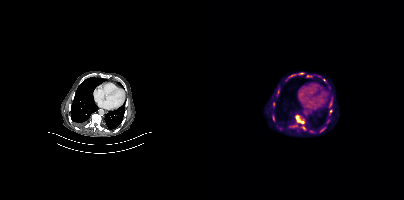
{"modality":"PSMA PET/CT","view":"axial","tracer":"[18F]PSMA-1007","image_size":[404,200],"boxes_on":"pet_panel","coord_format":"x0,y0,x1,y1","lesion_bboxes":[[296,115,304,123]],"small_foci_centers":[[303,127]]}